Technique: Paired axial CT (left) and PSMA PET (right), [18F]PSMA-1007 tracer. slice 384 of 448.
Note: De-identified by setting a box covering the face to black before release.
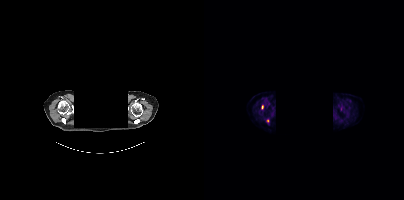
Findings: Coordinates are pixels of the whole 404×200 image, on the PET (right) panel. (showing 1 of 3 foci) Small PSMA-avid focus (2 to 4 PET voxels across) near (center x, center y): (262, 107).